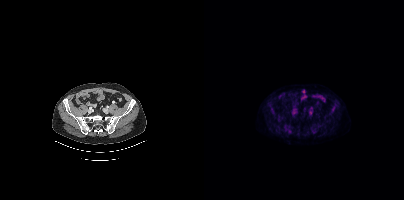
- Left: CT. Right: PSMA PET, same axial level, 18F tracer
- slice 117 of 438
Findings: This slice has no annotated PSMA-avid lesion.